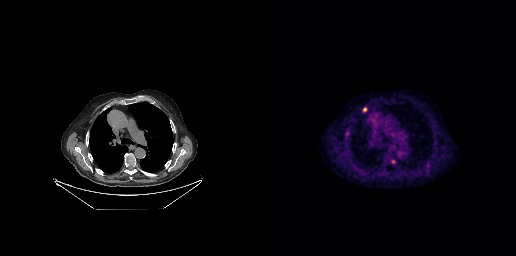
{"modality":"PSMA PET/CT","view":"axial","tracer":"18F","image_size":[516,256],"boxes_on":"pet_panel","coord_format":"x0,y0,x1,y1","partial":true,"lesion_bboxes":[],"small_foci_centers":[[365,109]]}